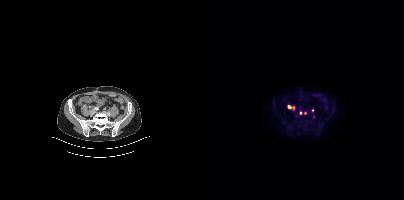
{"modality":"PSMA PET/CT","view":"axial","tracer":"18F","image_size":[404,200],"boxes_on":"pet_panel","coord_format":"x0,y0,x1,y1","partial":true,"lesion_bboxes":[],"small_foci_centers":[[289,106],[293,107],[312,110],[300,113],[305,112]]}